Left: CT. Right: PSMA PET, same axial level, [18F]PSMA-1007 tracer. Slice position z = -984 mm. PET matrix 200×200, 4.1 mm in-plane voxel size.
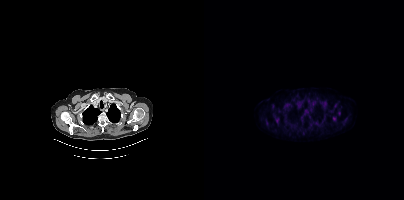
This slice has no annotated PSMA-avid lesion.